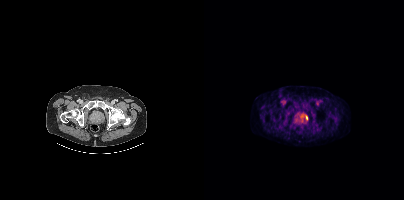
Coordinates are pixels of the whole 404×200 image, on the PET (right) panel. PSMA-avid tumor lesion bounding boxes (partial; 1 more focus not listed):
| # | x0 | y0 | x1 | y1 |
|---|---|---|---|---|
| 1 | 302 | 114 | 308 | 120 |
Paired axial CT (left) and PSMA PET (right), [18F]PSMA-1007 tracer.